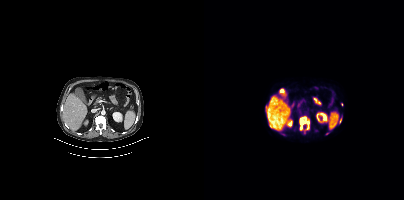
{"modality":"PSMA PET/CT","view":"axial","tracer":"18F","image_size":[404,200],"boxes_on":"pet_panel","coord_format":"x0,y0,x1,y1","lesion_bboxes":[[300,117,308,129],[339,118,341,122]]}